Head region blanked for anonymization (face removed).
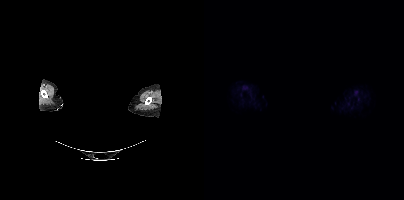
No PSMA-avid tumor lesions on this slice.